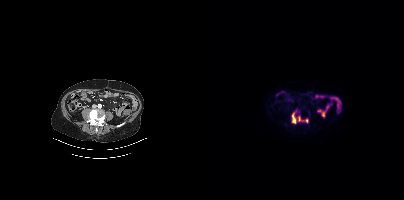
Coordinates are pixels of the whole 404×200 image, on the PET (right) panel. PSMA-avid tumor lesion bounding box (x1, y1, x2, y2): x1=291 y1=109 x2=308 y2=124.